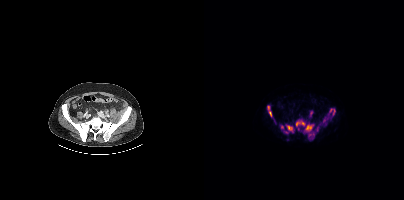
modality: PSMA PET/CT | tracer: 18F | view: axial | PET matrix: 200×200
Coordinates are pixels of the whole 404×200 image, on the PET (right) panel. (showing 8 of 12 foci) PSMA-avid tumor lesion bounding boxes (x0, y0)-(x1, y1): (328, 108)-(335, 116); (305, 125)-(312, 131); (296, 121)-(305, 125); (287, 125)-(292, 131); (308, 135)-(314, 140); (267, 106)-(271, 116); (280, 124)-(283, 129). Small PSMA-avid focus (2 to 4 PET voxels across) near (center x, center y): (324, 122).